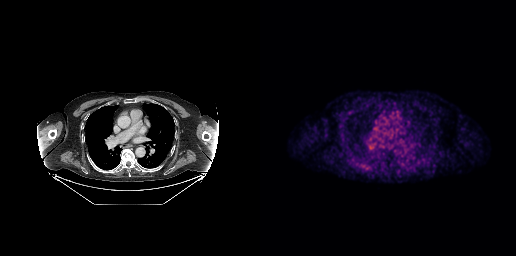
modality: PSMA PET/CT | tracer: 18F-PSMA | view: axial | PET matrix: 256×256
This slice has no annotated PSMA-avid lesion.